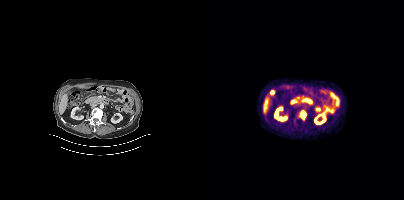
{"modality":"PSMA PET/CT","view":"axial","tracer":"[18F]PSMA-1007","image_size":[404,200],"boxes_on":"pet_panel","coord_format":"x0,y0,x1,y1","lesion_bboxes":[[299,110,306,119]]}